- Left: CT. Right: PSMA PET, same axial level, 18F-PSMA tracer
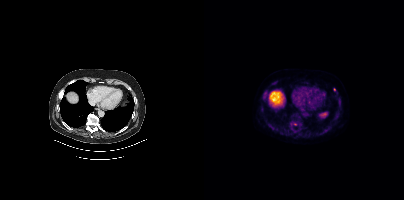
Findings: Coordinates are pixels of the whole 404×200 image, on the PET (right) panel. (showing 1 of 2 foci) Small PSMA-avid focus (2 to 4 PET voxels across) near (center x, center y): (334, 89).